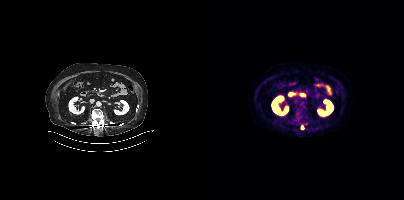
Coordinates are pixels of the whole 404×200 image, on the PET (right) panel. Small PSMA-avid focus (2 to 4 PET voxels across) near (center x, center y): (302, 128). Two-panel axial: CT | PSMA PET, 18F-PSMA tracer. Acquired on Siemens Biograph mCT Flow 20. PET matrix 200×200, 4.1 mm in-plane voxel size.